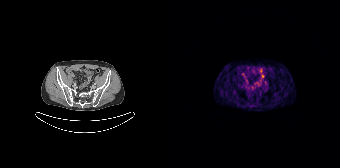
{"modality":"PSMA PET/CT","view":"axial","tracer":"68Ga","image_size":[340,168],"boxes_on":"pet_panel","coord_format":"x0,y0,x1,y1","psma_avid_lesions":false}